Two-panel axial: CT | PSMA PET, [18F]PSMA-1007 tracer. Acquired on Siemens Biograph mCT Flow 20. Slice 113 of 413. PET matrix 200×200, 4.1 mm in-plane voxel size.
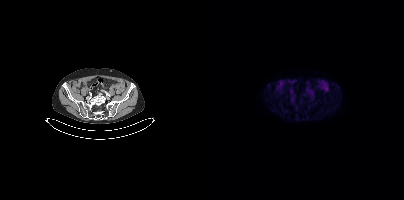
Negative for PSMA-avid disease on this slice.